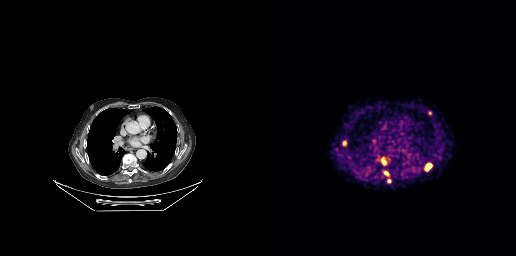
modality: PSMA PET/CT | tracer: 68Ga-PSMA | view: axial
Coordinates are pixels of the whole 516×256 image, on the PET (right) panel. PSMA-avid tumor lesion bounding boxes (x0,y0,x1,y1): [380,157,387,165] [425,164,431,170] [428,111,431,115]. Small PSMA-avid foci (2 to 4 PET voxels across) near (center x, center y): (344, 142) (386, 172) (388, 180).